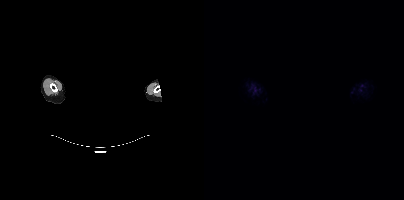
Negative for PSMA-avid disease on this slice.
A rectangle over the head was blacked out to remove identifiable facial features.